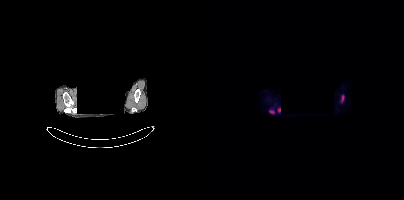
modality: PSMA PET/CT | tracer: [18F]PSMA-1007 | view: axial | redaction: facial region redacted
Coordinates are pixels of the whole 404×200 image, on the PET (right) panel. PSMA-avid tumor lesion bounding boxes (x0, y0)-(x1, y1): (269, 110)-(274, 113); (341, 95)-(343, 101); (278, 108)-(280, 112).